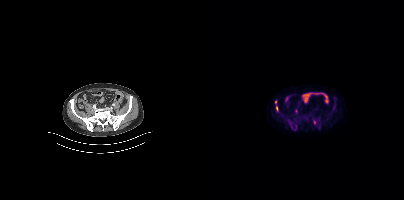
Coordinates are pixels of the whole 404×200 image, on the PET (right) panel. (showing 4 of 5 foci) PSMA-avid tumor lesion bounding boxes (x0, y0)-(x1, y1): (276, 106)-(278, 111) / (313, 120)-(315, 124). Small PSMA-avid foci (2 to 4 PET voxels across) near (center x, center y): (296, 110) / (275, 101).